- Left: CT. Right: PSMA PET, same axial level, [18F]PSMA-1007 tracer
- acquired on Siemens Biograph mCT Flow 20
- PET matrix 200×200, 4.1 mm in-plane voxel size
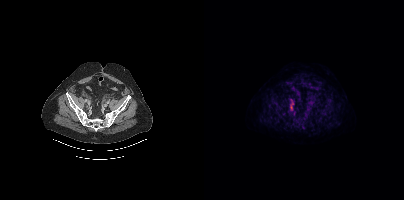
Findings: Coordinates are pixels of the whole 404×200 image, on the PET (right) panel. PSMA-avid tumor lesion bounding box (x0, y0)-(x1, y1): (290, 100)-(294, 110).